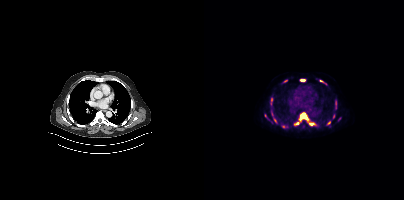
Findings: Coordinates are pixels of the whole 404×200 image, on the PET (right) panel. (showing 13 of 16 foci) PSMA-avid tumor lesion bounding boxes (x1, y1, x2, y2): x1=299 y1=113 x2=308 y2=119; x1=300 y1=79 x2=305 y2=81; x1=270 y1=97 x2=272 y2=105; x1=335 y1=103 x2=336 y2=108; x1=310 y1=123 x2=314 y2=125; x1=294 y1=122 x2=298 y2=124. Small PSMA-avid foci (2 to 4 PET voxels across) near (center x, center y): (321, 81); (265, 115); (333, 116); (275, 121); (329, 122); (273, 117); (285, 80).
- Paired axial CT (left) and PSMA PET (right), 18F-PSMA tracer
- slice position z = -1048 mm